Technique: Paired axial CT (left) and PSMA PET (right), 18F tracer.
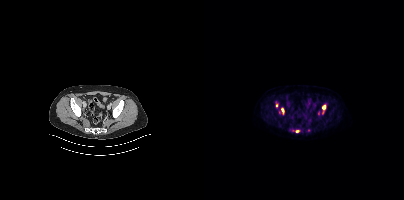
Findings: Coordinates are pixels of the whole 404×200 image, on the PET (right) panel. PSMA-avid tumor lesion bounding boxes (x0, y0)-(x1, y1): (281, 108)-(284, 114) / (322, 105)-(325, 109). Small PSMA-avid foci (2 to 4 PET voxels across) near (center x, center y): (297, 131) / (276, 105).